Paired axial CT (left) and PSMA PET (right), [68Ga]Ga-PSMA-11 tracer. PET matrix 168×168, 4.1 mm in-plane voxel size.
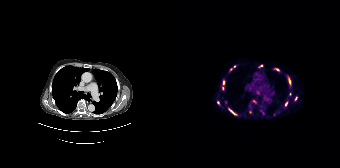
Coordinates are pixels of the whole 340×168 image, on the PET (right) panel. PSMA-avid tumor lesion bounding boxes (partial; 6 more foci not listed):
| # | x0 | y0 | x1 | y1 |
|---|---|---|---|---|
| 1 | 228 | 108 | 236 | 114 |
| 2 | 289 | 78 | 290 | 84 |
Small PSMA-avid foci (2 to 4 PET voxels across) near (center x, center y): (223, 82); (286, 103); (260, 66); (277, 69); (295, 98); (217, 102); (225, 102); (274, 114).